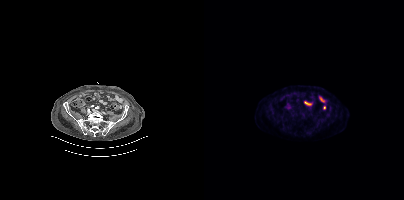
No tumor lesions annotated on this slice.